modality: PSMA PET/CT | tracer: 18F | view: axial | PET matrix: 256×256
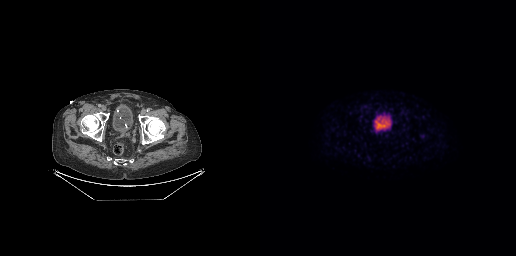
Negative for PSMA-avid disease on this slice.